Two-panel axial: CT | PSMA PET, 18F-PSMA tracer.
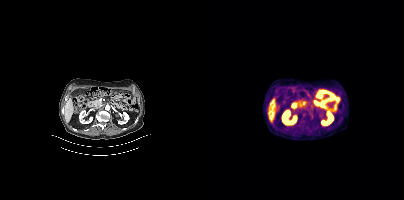
Negative for PSMA-avid disease on this slice.